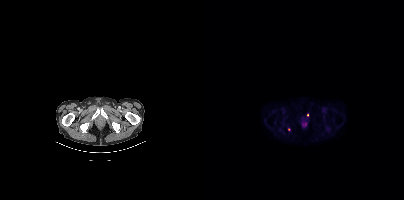
Findings: Coordinates are pixels of the whole 404×200 image, on the PET (right) panel. Small PSMA-avid foci (2 to 4 PET voxels across) near (center x, center y): (288, 129) / (307, 114).
Technique: Paired axial CT (left) and PSMA PET (right), 18F tracer. slice position z = -457 mm. PET matrix 200×200, 4.1 mm in-plane voxel size.